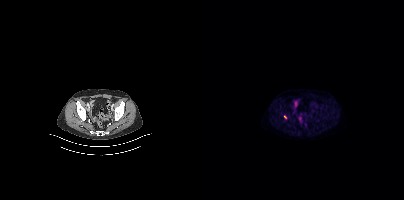
Technique: Two-panel axial: CT | PSMA PET, [18F]PSMA-1007 tracer. acquired on Siemens Biograph mCT Flow 20.
Findings: Coordinates are pixels of the whole 404×200 image, on the PET (right) panel. Small PSMA-avid focus (2 to 4 PET voxels across) near (center x, center y): (285, 117).